Technique: Two-panel axial: CT | PSMA PET, [18F]PSMA-1007 tracer. acquired on Siemens Biograph 64-4R TruePoint. slice 29 of 165. PET matrix 168×168, 4.1 mm in-plane voxel size.
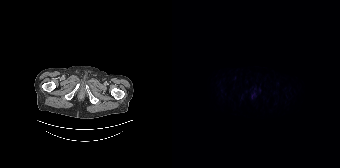
Findings: This slice has no annotated PSMA-avid lesion.